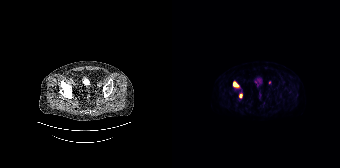
Left: CT. Right: PSMA PET, same axial level, 18F tracer. Acquired on Siemens Biograph 64-4R TruePoint. PET matrix 168×168, 4.1 mm in-plane voxel size.
Coordinates are pixels of the whole 340×168 image, on the PET (right) panel. PSMA-avid tumor lesion bounding boxes:
| # | x0 | y0 | x1 | y1 |
|---|---|---|---|---|
| 1 | 233 | 81 | 239 | 87 |
| 2 | 239 | 93 | 242 | 98 |
Small PSMA-avid focus (2 to 4 PET voxels across) near (center x, center y): (269, 82).